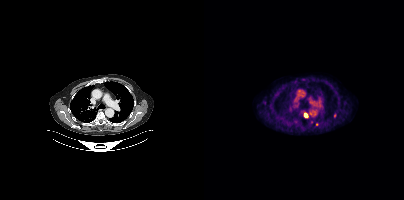
Technique: Paired axial CT (left) and PSMA PET (right), 18F-PSMA tracer. slice position z = -314 mm.
Findings: Coordinates are pixels of the whole 404×200 image, on the PET (right) panel. PSMA-avid tumor lesion bounding box (x1, y1, x2, y2): x1=304 y1=112 x2=308 y2=117. Small PSMA-avid foci (2 to 4 PET voxels across) near (center x, center y): (334, 115) / (316, 124).